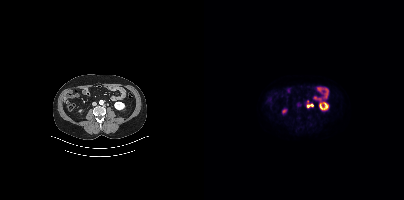
Technique: Left: CT. Right: PSMA PET, same axial level, [18F]PSMA-1007 tracer. PET matrix 200×200, 4.1 mm in-plane voxel size.
Findings: Coordinates are pixels of the whole 404×200 image, on the PET (right) panel. PSMA-avid tumor lesion bounding box (x0,y0,x1,y1): [306,104,313,107]. Small PSMA-avid focus (2 to 4 PET voxels across) near (center x, center y): (307, 101).